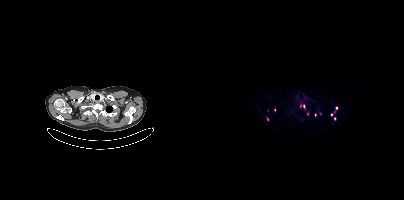
{"image_size":[404,200],"boxes_on":"pet_panel","coord_format":"x0,y0,x1,y1","partial":true,"lesion_bboxes":[],"small_foci_centers":[[300,105],[307,113],[274,110],[303,106],[336,107],[267,110],[320,113],[331,114],[315,114]],"modality":"PSMA PET/CT","view":"axial","tracer":"[68Ga]Ga-PSMA-11"}